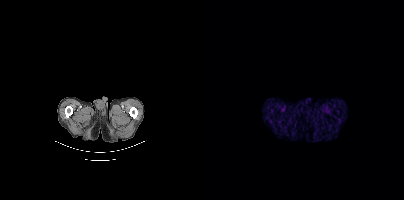
Findings: No tumor lesions annotated on this slice.
- Paired axial CT (left) and PSMA PET (right), 18F tracer